Technique: Paired axial CT (left) and PSMA PET (right), [68Ga]Ga-PSMA-11 tracer. acquired on Siemens Biograph mCT Flow 20. PET matrix 200×200, 4.1 mm in-plane voxel size.
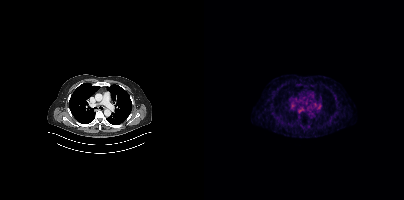
Findings: Coordinates are pixels of the whole 404×200 image, on the PET (right) panel. Small PSMA-avid focus (2 to 4 PET voxels across) near (center x, center y): (292, 105).